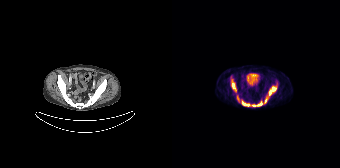
Paired axial CT (left) and PSMA PET (right), [68Ga]Ga-PSMA-11 tracer. Acquired on Siemens Biograph 64-4R TruePoint. PET matrix 168×168, 4.1 mm in-plane voxel size. Coordinates are pixels of the whole 340×168 image, on the PET (right) panel. PSMA-avid tumor lesion bounding boxes (x0,y0,x1,y1): [264,81,277,102], [231,79,236,91], [252,101,262,106], [242,101,250,106], [237,95,239,100].